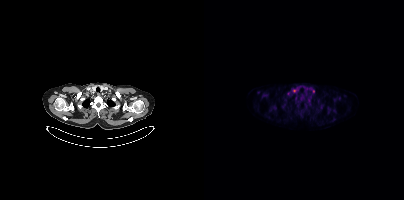
modality: PSMA PET/CT | tracer: [18F]PSMA-1007 | view: axial | PET matrix: 200×200
Coordinates are pixels of the whole 404×200 image, on the PET (right) panel. (showing 2 of 3 foci) Small PSMA-avid foci (2 to 4 PET voxels across) near (center x, center y): (294, 90); (312, 90).